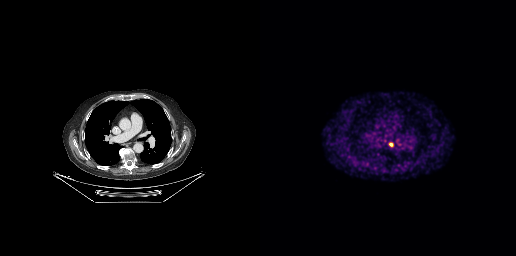
- Paired axial CT (left) and PSMA PET (right), 68Ga-PSMA tracer
- PET matrix 256×256, 2.7 mm in-plane voxel size
Findings: Coordinates are pixels of the whole 516×256 image, on the PET (right) panel. Small PSMA-avid focus (2 to 4 PET voxels across) near (center x, center y): (391, 144).